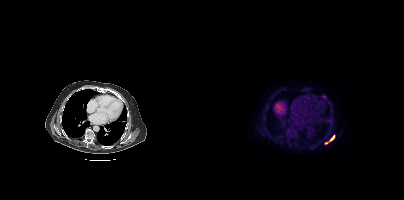
modality: PSMA PET/CT | tracer: 18F | view: axial | PET matrix: 200×200
Coordinates are pixels of the whole 404×200 image, on the PET (right) panel. (showing 1 of 2 foci) PSMA-avid tumor lesion bounding box (x0,y0,x1,y1): [330,135,334,140].